modality: PSMA PET/CT | tracer: 18F | view: axial
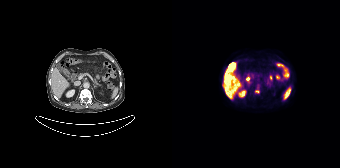
Coordinates are pixels of the whole 340×168 image, on the PET (right) panel. Small PSMA-avid focus (2 to 4 PET voxels across) near (center x, center y): (257, 91).